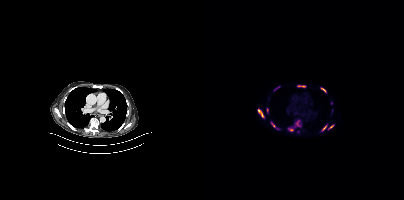
Technique: Paired axial CT (left) and PSMA PET (right), 18F-PSMA tracer. slice 273 of 387. PET matrix 200×200, 4.1 mm in-plane voxel size.
Findings: Coordinates are pixels of the whole 404×200 image, on the PET (right) panel. (showing 10 of 13 foci) PSMA-avid tumor lesion bounding boxes (x0, y0)-(x1, y1): (257, 109)-(263, 117) | (297, 85)-(305, 87) | (321, 125)-(326, 131) | (328, 125)-(333, 130) | (321, 88)-(326, 92) | (288, 128)-(292, 131) | (271, 122)-(275, 127) | (267, 108)-(268, 112). Small PSMA-avid foci (2 to 4 PET voxels across) near (center x, center y): (278, 86) | (275, 89).